Technique: Left: CT. Right: PSMA PET, same axial level, 18F tracer. acquired on Siemens Biograph mCT Flow 20. slice 52 of 435.
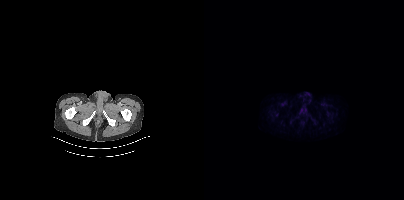
Findings: No PSMA-avid tumor lesions on this slice.